Two-panel axial: CT | PSMA PET, [68Ga]Ga-PSMA-11 tracer. Acquired on Siemens Biograph mCT Flow 20.
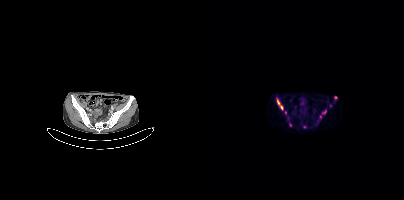
Coordinates are pixels of the whole 404×200 image, on the PET (right) panel. (showing 6 of 7 foci) PSMA-avid tumor lesion bounding boxes (x0, y0)-(x1, y1): (277, 98)-(283, 110); (322, 110)-(326, 114). Small PSMA-avid foci (2 to 4 PET voxels across) near (center x, center y): (335, 97); (285, 112); (304, 127); (320, 116).